modality: PSMA PET/CT | tracer: 18F-PSMA | view: axial | PET matrix: 200×200
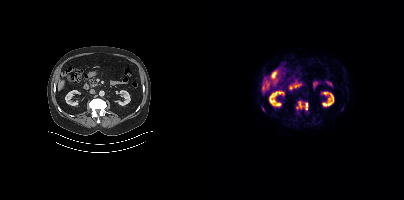
Coordinates are pixels of the whole 404×200 image, on the PET (right) panel. PSMA-avid tumor lesion bounding box (x0, y0)-(x1, y1): (297, 101)-(308, 109).